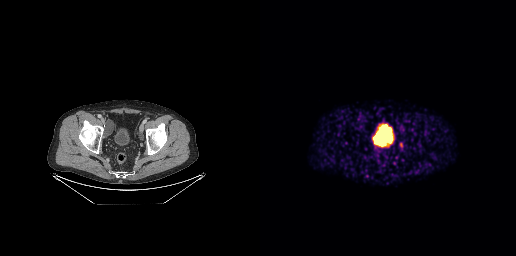
{"modality":"PSMA PET/CT","view":"axial","tracer":"68Ga","image_size":[516,256],"boxes_on":"pet_panel","coord_format":"x0,y0,x1,y1","lesion_bboxes":[[399,142,403,147]]}